- Two-panel axial: CT | PSMA PET, 68Ga tracer
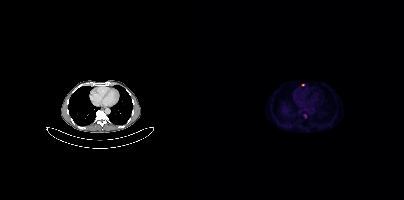
Findings: Coordinates are pixels of the whole 404×200 image, on the PET (right) panel. (showing 1 of 2 foci) Small PSMA-avid focus (2 to 4 PET voxels across) near (center x, center y): (302, 84).